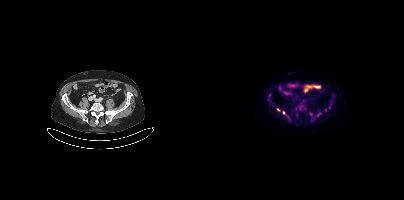
Left: CT. Right: PSMA PET, same axial level, 18F-PSMA tracer. Acquired on Siemens Biograph mCT Flow 20. PET matrix 200×200, 4.1 mm in-plane voxel size. Coordinates are pixels of the whole 404×200 image, on the PET (right) panel. (showing 3 of 5 foci) Small PSMA-avid foci (2 to 4 PET voxels across) near (center x, center y): (278, 109); (269, 95); (283, 112).